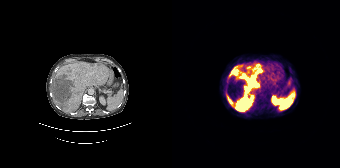
Findings: Coordinates are pixels of the whole 340×168 image, on the PET (right) panel. PSMA-avid tumor lesion bounding box (x1, y1, x2, y2): x1=227 y1=63 x2=261 y2=111.
Technique: Left: CT. Right: PSMA PET, same axial level, 68Ga tracer. acquired on Siemens Biograph 64-4R TruePoint. PET matrix 168×168, 4.1 mm in-plane voxel size.